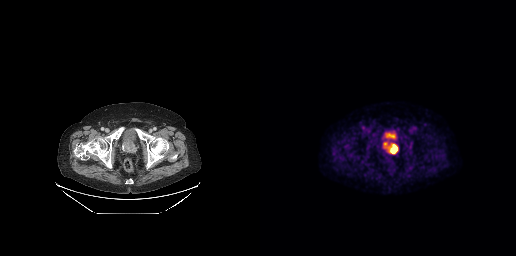
Findings: Coordinates are pixels of the whole 516×256 image, on the PET (right) panel. PSMA-avid tumor lesion bounding box (x0, y0)-(x1, y1): (390, 144)-(397, 153).
- Left: CT. Right: PSMA PET, same axial level, 18F tracer
- slice position z = -696 mm